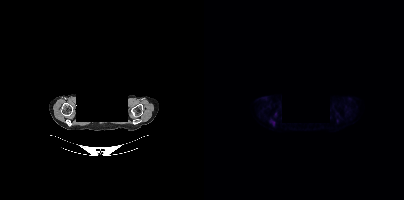
- Left: CT. Right: PSMA PET, same axial level, [18F]PSMA-1007 tracer
- slice position z = -251 mm
- PET matrix 200×200, 4.1 mm in-plane voxel size
- the face region was removed for patient privacy by blanking a rectangle over the head
Findings: Coordinates are pixels of the whole 404×200 image, on the PET (right) panel. (showing 1 of 2 foci) Small PSMA-avid focus (2 to 4 PET voxels across) near (center x, center y): (273, 122).